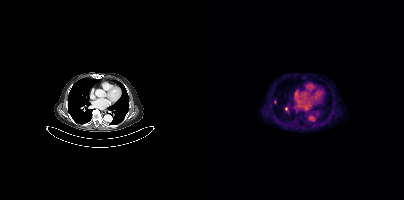
Findings: Coordinates are pixels of the whole 404×200 image, on the PET (right) panel. (showing 1 of 2 foci) Small PSMA-avid focus (2 to 4 PET voxels across) near (center x, center y): (275, 101).
Technique: Left: CT. Right: PSMA PET, same axial level, 18F-PSMA tracer. acquired on Siemens Biograph mCT Flow 20. slice position z = -1240 mm. PET matrix 200×200, 4.1 mm in-plane voxel size.